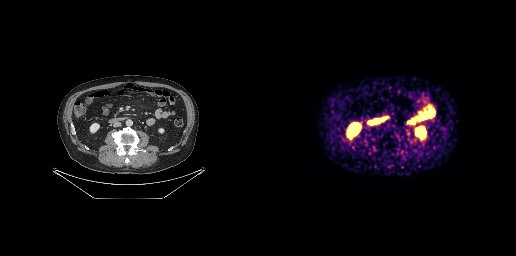
{"modality":"PSMA PET/CT","view":"axial","tracer":"68Ga","image_size":[516,256],"boxes_on":"pet_panel","coord_format":"x0,y0,x1,y1","psma_avid_lesions":false}